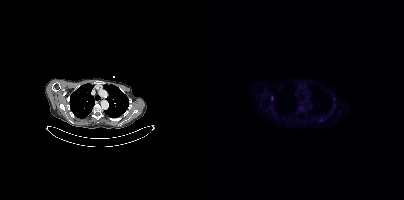
Coordinates are pixels of the whole 404×200 image, on the PET (right) panel. PSMA-avid tumor lesion bounding boxes:
| # | x0 | y0 | x1 | y1 |
|---|---|---|---|---|
| 1 | 271 | 96 | 273 | 100 |
Small PSMA-avid focus (2 to 4 PET voxels across) near (center x, center y): (321, 119).
Two-panel axial: CT | PSMA PET, 18F tracer. Acquired on Siemens Biograph mCT Flow 20. Slice position z = -998 mm. PET matrix 200×200, 4.1 mm in-plane voxel size.